Paired axial CT (left) and PSMA PET (right), 18F tracer. PET matrix 200×200, 4.1 mm in-plane voxel size.
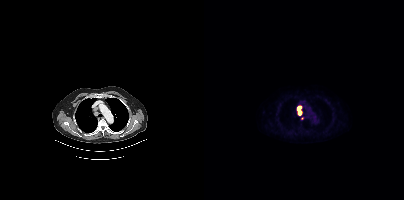
Coordinates are pixels of the whole 404×200 image, on the PET (right) panel. Small PSMA-avid foci (2 to 4 PET voxels across) near (center x, center y): (300, 112) (302, 118).